modality: PSMA PET/CT | tracer: [18F]PSMA-1007 | view: axial
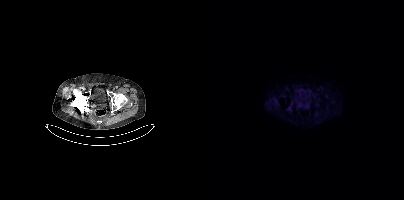
No PSMA-avid tumor lesions on this slice.